modality: PSMA PET/CT | tracer: 18F-PSMA | view: axial | PET matrix: 200×200
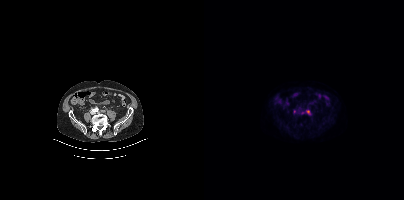
Coordinates are pixels of the whole 404×200 image, on the PET (right) panel. PSMA-avid tumor lesion bounding box (x0, y0)-(x1, y1): (302, 110)-(309, 113). Small PSMA-avid focus (2 to 4 PET voxels across) near (center x, center y): (294, 111).